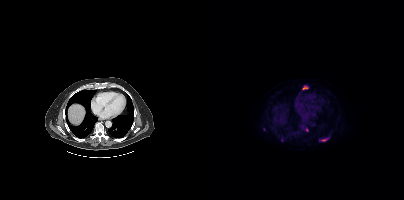
Coordinates are pixels of the whole 404×200 image, on the PET (right) panel. (showing 4 of 5 foci) PSMA-avid tumor lesion bounding boxes (x0, y0)-(x1, y1): (319, 138)-(328, 141) / (303, 86)-(307, 89). Small PSMA-avid foci (2 to 4 PET voxels across) near (center x, center y): (264, 129) / (306, 129).